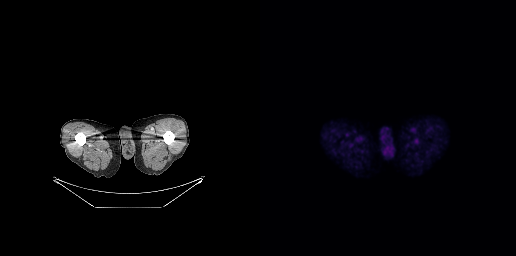
Two-panel axial: CT | PSMA PET, 18F-PSMA tracer. PET matrix 256×256, 2.7 mm in-plane voxel size. Negative for PSMA-avid disease on this slice.